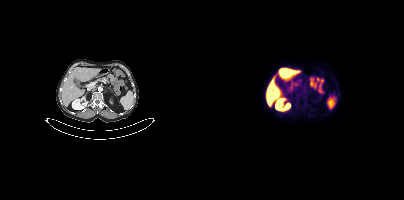
No PSMA-avid tumor lesions on this slice.